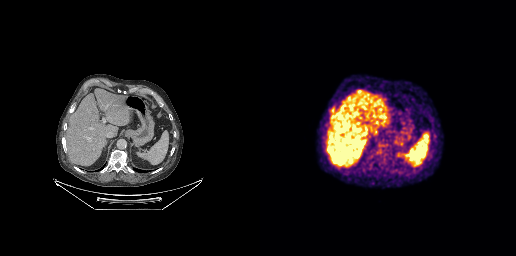
Coordinates are pixels of the whole 516×256 image, on the PET (right) panel. Small PSMA-avid focus (2 to 4 PET voxels across) near (center x, center y): (330, 108). Two-panel axial: CT | PSMA PET, [18F]PSMA-1007 tracer. PET matrix 256×256, 2.7 mm in-plane voxel size.